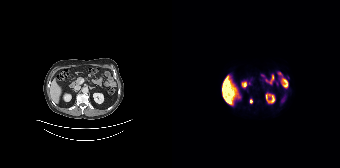
- Two-panel axial: CT | PSMA PET, [18F]PSMA-1007 tracer
Findings: Coordinates are pixels of the whole 340×168 image, on the PET (right) panel. (showing 1 of 2 foci) PSMA-avid tumor lesion bounding box (x0,y0,x1,y1): [249,99,252,103].